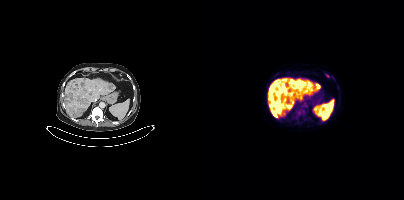
Coordinates are pixels of the whole 404×200 image, on the PET (right) panel. PSMA-avid tumor lesion bounding boxes (x0,y0,x1,y1): [272,109,278,116], [268,89,273,94], [296,109,300,114]. Small PSMA-avid focus (2 to 4 PET voxels across) near (center x, center y): (327, 75). Paired axial CT (left) and PSMA PET (right), 18F tracer. PET matrix 200×200, 4.1 mm in-plane voxel size.